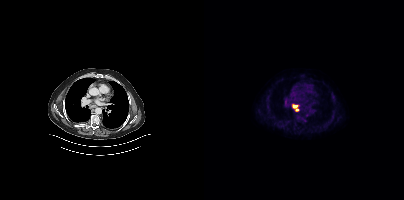
{"modality":"PSMA PET/CT","view":"axial","tracer":"18F-PSMA","image_size":[404,200],"boxes_on":"pet_panel","coord_format":"x0,y0,x1,y1","lesion_bboxes":[[292,104,298,111]]}